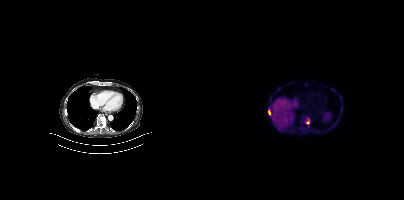
Findings: Coordinates are pixels of the whole 404×200 image, on the PET (right) panel. PSMA-avid tumor lesion bounding boxes (x1, y1, x2, y2): x1=302 y1=115 x2=309 y2=124; x1=268 y1=110 x2=270 y2=114.
- Two-panel axial: CT | PSMA PET, 18F tracer
- slice position z = -1191 mm